Left: CT. Right: PSMA PET, same axial level, 18F-PSMA tracer. Slice 305 of 405. PET matrix 200×200, 4.1 mm in-plane voxel size.
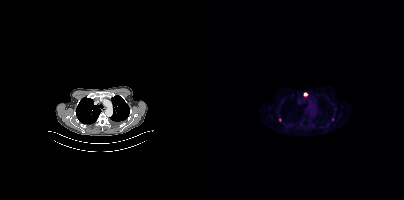
Coordinates are pixels of the whole 404×200 image, on the PET (right) panel. Small PSMA-avid foci (2 to 4 PET voxels across) near (center x, center y): (305, 94), (332, 119), (279, 120), (312, 125), (335, 108).